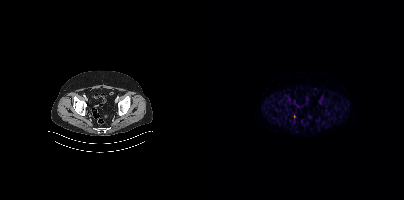
{"modality":"PSMA PET/CT","view":"axial","tracer":"[18F]PSMA-1007","image_size":[404,200],"boxes_on":"pet_panel","coord_format":"x0,y0,x1,y1","partial":true,"lesion_bboxes":[]}